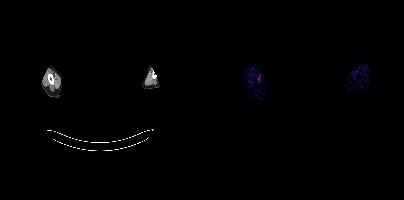
Head region blanked for anonymization (face removed). Left: CT. Right: PSMA PET, same axial level, [68Ga]Ga-PSMA-11 tracer. PET matrix 200×200, 4.1 mm in-plane voxel size. Negative for PSMA-avid disease on this slice.